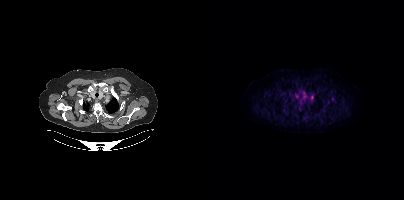
Coordinates are pixels of the whole 404×200 image, on the PET (right) panel. Small PSMA-avid focus (2 to 4 PET voxels across) near (center x, center y): (332, 98).